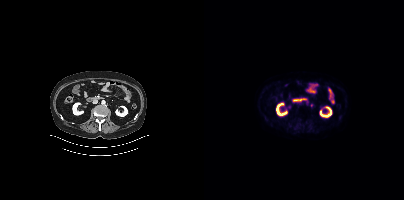
Technique: Paired axial CT (left) and PSMA PET (right), 18F tracer. acquired on Siemens Biograph mCT Flow 20. PET matrix 200×200, 4.1 mm in-plane voxel size.
Findings: Only PSMA-avid lesion pieces thinner than 2 PET voxels on this slice (not listed).